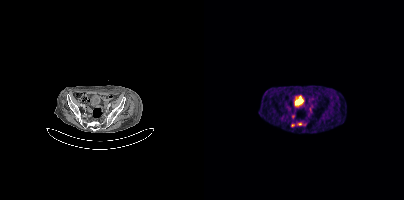
- Two-panel axial: CT | PSMA PET, 68Ga tracer
- slice position z = -998 mm
- PET matrix 200×200, 4.1 mm in-plane voxel size
Findings: Coordinates are pixels of the whole 404×200 image, on the PET (right) panel. (showing 4 of 6 foci) Small PSMA-avid foci (2 to 4 PET voxels across) near (center x, center y): (293, 116) | (299, 124) | (310, 110) | (292, 124).